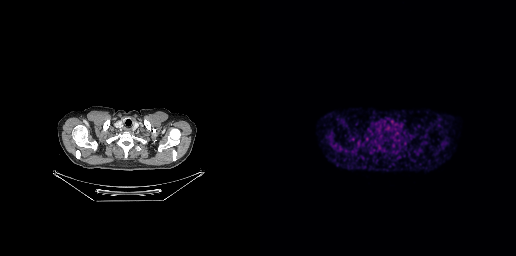
Paired axial CT (left) and PSMA PET (right), [68Ga]Ga-PSMA-11 tracer. PET matrix 256×256, 2.7 mm in-plane voxel size. No PSMA-avid tumor lesions on this slice.